Two-panel axial: CT | PSMA PET, 18F-PSMA tracer. Slice 251 of 435.
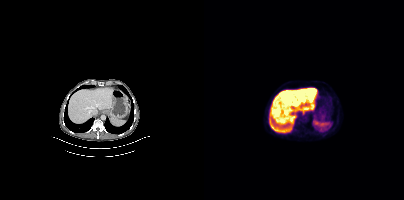
No tumor lesions annotated on this slice.